An anonymization step blacked out a rectangle over the head in this scan.
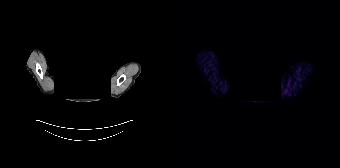
No tumor lesions annotated on this slice.